Technique: Left: CT. Right: PSMA PET, same axial level, 18F tracer.
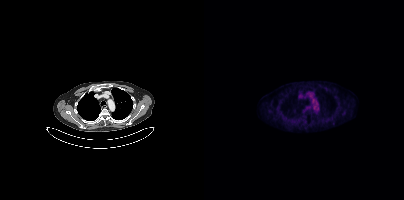
Findings: Negative for PSMA-avid disease on this slice.